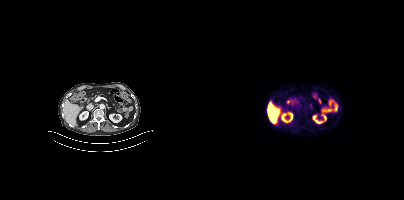
No tumor lesions annotated on this slice.